- Paired axial CT (left) and PSMA PET (right), 18F-PSMA tracer
- acquired on Siemens Biograph mCT Flow 20
- slice position z = -958 mm
- PET matrix 200×200, 4.1 mm in-plane voxel size
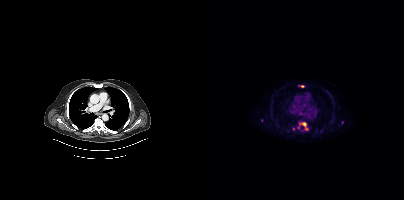
Findings: Coordinates are pixels of the whole 404×200 image, on the PET (right) panel. (showing 5 of 7 foci) PSMA-avid tumor lesion bounding box (x0, y0)-(x1, y1): (297, 122)-(308, 130). Small PSMA-avid foci (2 to 4 PET voxels across) near (center x, center y): (292, 111) | (293, 128) | (302, 86) | (300, 113).